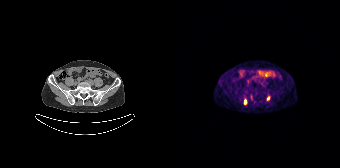
Left: CT. Right: PSMA PET, same axial level, 68Ga-PSMA tracer. Acquired on Siemens Biograph 64-4R TruePoint.
Coordinates are pixels of the whole 340×168 image, on the PET (right) panel. PSMA-avid tumor lesion bounding boxes:
| # | x0 | y0 | x1 | y1 |
|---|---|---|---|---|
| 1 | 244 | 99 | 246 | 104 |
Small PSMA-avid foci (2 to 4 PET voxels across) near (center x, center y): (251, 97); (268, 98).